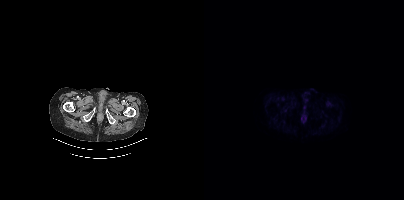
Findings: Negative for PSMA-avid disease on this slice.
Technique: Left: CT. Right: PSMA PET, same axial level, 18F tracer. acquired on Siemens Biograph mCT Flow 20. PET matrix 200×200, 4.1 mm in-plane voxel size.